modality: PSMA PET/CT | tracer: [68Ga]Ga-PSMA-11 | view: axial | PET matrix: 168×168
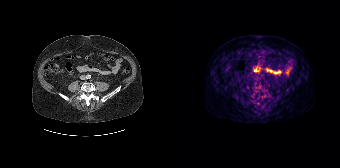
This slice has no annotated PSMA-avid lesion.